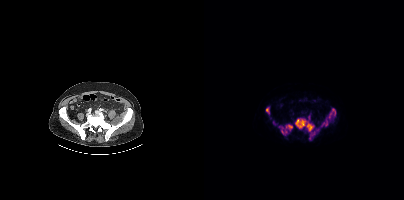
{"modality":"PSMA PET/CT","view":"axial","tracer":"[18F]PSMA-1007","image_size":[404,200],"boxes_on":"pet_panel","coord_format":"x0,y0,x1,y1","lesion_bboxes":[[295,118,313,131],[329,109,336,116],[321,119,328,126],[278,125,284,133],[286,124,292,130],[309,133,314,138],[266,108,269,113],[316,128,319,132]],"small_foci_centers":[[274,122],[329,119],[285,131]]}